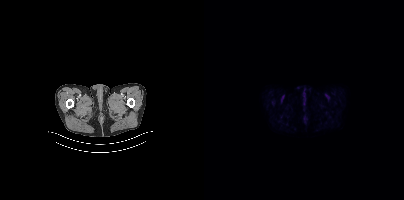
Two-panel axial: CT | PSMA PET, 18F-PSMA tracer. Slice 33 of 421. Negative for PSMA-avid disease on this slice.